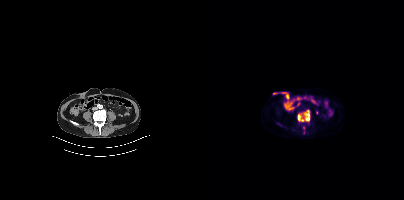
Coordinates are pixels of the whole 404×200 image, on the PET (right) panel. PSMA-avid tumor lesion bounding box (x1, y1, x2, y2): x1=297 y1=112 x2=309 y2=121. Left: CT. Right: PSMA PET, same axial level, 18F-PSMA tracer. Slice 189 of 466.